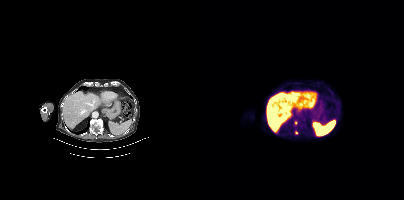
Paired axial CT (left) and PSMA PET (right), 18F-PSMA tracer. Slice position z = 60 mm. Coordinates are pixels of the whole 404×200 image, on the PET (right) panel. Small PSMA-avid foci (2 to 4 PET voxels across) near (center x, center y): (296, 122), (296, 132).